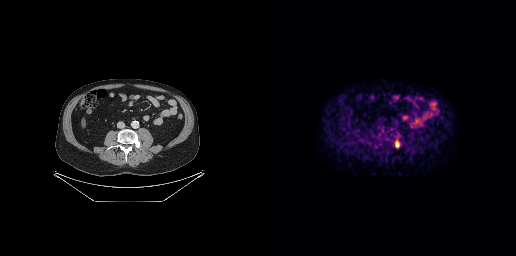
Coordinates are pixels of the whole 516×256 image, on the PET (right) panel. PSMA-avid tumor lesion bounding box (x0, y0)-(x1, y1): (395, 139)-(400, 148).
modality: PSMA PET/CT | tracer: [18F]PSMA-1007 | view: axial